Left: CT. Right: PSMA PET, same axial level, 18F tracer. Slice position z = -1362 mm. PET matrix 200×200, 4.1 mm in-plane voxel size.
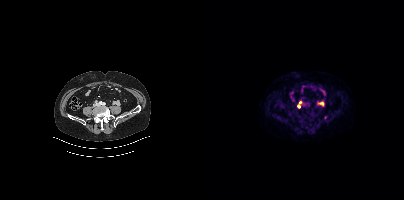
Coordinates are pixels of the whole 404×200 image, on the PET (right) panel. (showing 1 of 2 foci) Small PSMA-avid focus (2 to 4 PET voxels across) near (center x, center y): (298, 106).